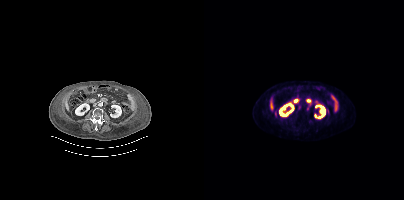
Technique: Two-panel axial: CT | PSMA PET, [18F]PSMA-1007 tracer. slice 139 of 344.
Findings: Coordinates are pixels of the whole 404×200 image, on the PET (right) panel. PSMA-avid tumor lesion bounding box (x1, y1, x2, y2): x1=298 y1=105 x2=301 y2=110. Small PSMA-avid focus (2 to 4 PET voxels across) near (center x, center y): (307, 108).